deidentification: rectangular block over head set to black | modality: PSMA PET/CT | tracer: 18F-PSMA | view: axial
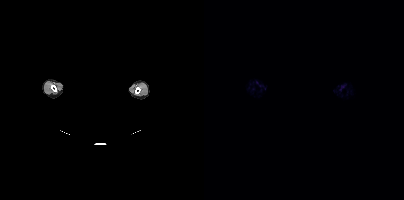
Negative for PSMA-avid disease on this slice.